modality: PSMA PET/CT | tracer: 18F | view: axial | PET matrix: 200×200
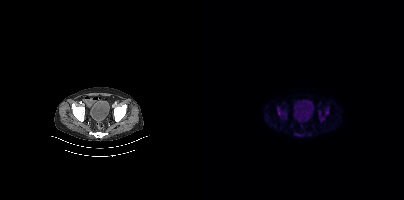
Coordinates are pixels of the whole 404×200 image, on the PET (right) panel. PSMA-avid tumor lesion bounding boxes (x0, y0)-(x1, y1): (319, 111)-(324, 121) | (277, 107)-(281, 115) | (325, 108)-(328, 115) | (294, 133)-(300, 135). Small PSMA-avid focus (2 to 4 PET voxels across) near (center x, center y): (283, 113).